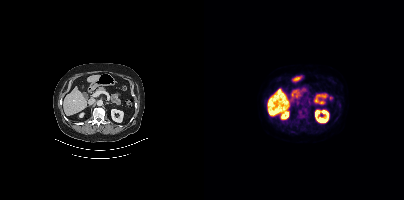
Coordinates are pixels of the whole 404×200 image, on the PET (right) panel. PSMA-avid tumor lesion bounding boxes (x0,y0,x1,y1): [297,108,307,117], [301,124,305,128]. Small PSMA-avid focus (2 to 4 PET voxels across) near (center x, center y): (339, 103).
modality: PSMA PET/CT | tracer: [18F]PSMA-1007 | view: axial